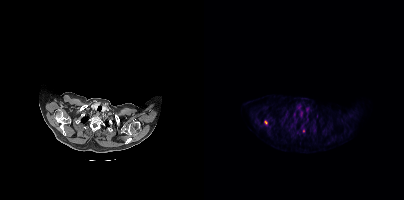
Coordinates are pixels of the whole 404×200 image, on the PET (right) panel. Small PSMA-avid focus (2 to 4 PET voxels across) near (center x, center y): (265, 122).